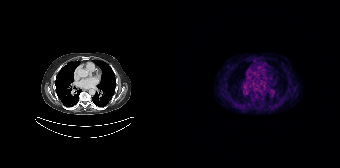
Left: CT. Right: PSMA PET, same axial level, 68Ga-PSMA tracer. PET matrix 168×168, 4.1 mm in-plane voxel size. This slice has no annotated PSMA-avid lesion.